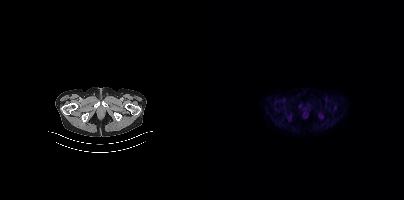
Technique: Paired axial CT (left) and PSMA PET (right), 18F-PSMA tracer. acquired on Siemens Biograph mCT Flow 20. slice position z = -784 mm.
Findings: No PSMA-avid tumor lesions on this slice.